Technique: Left: CT. Right: PSMA PET, same axial level, [18F]PSMA-1007 tracer. slice position z = -822 mm.
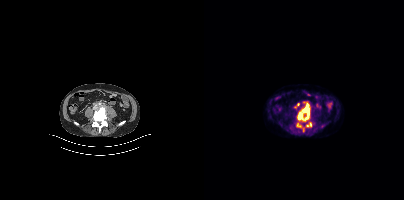
Findings: Coordinates are pixels of the whole 404×200 image, on the PET (right) panel. (showing 4 of 5 foci) PSMA-avid tumor lesion bounding box (x1, y1, x2, y2): x1=297 y1=104 x2=309 y2=120. Small PSMA-avid foci (2 to 4 PET voxels across) near (center x, center y): (298, 125); (310, 124); (307, 125).